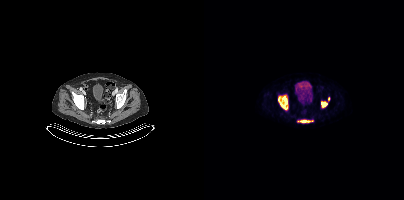
Coordinates are pixels of the whole 404×200 image, on the PET (right) panel. (showing 4 of 6 foci) PSMA-avid tumor lesion bounding boxes (x1, y1, x2, y2): x1=278 y1=95 x2=287 y2=109 / x1=321 y1=102 x2=327 y2=107 / x1=300 y1=120 x2=310 y2=122. Small PSMA-avid focus (2 to 4 PET voxels across) near (center x, center y): (328, 98).